modality: PSMA PET/CT | tracer: [18F]PSMA-1007 | view: axial | PET matrix: 200×200
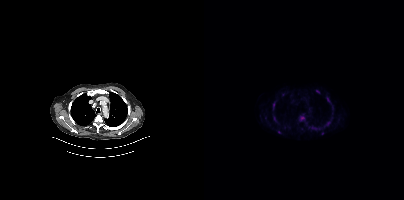
Coordinates are pixels of the whole 404×200 image, on the PET (right) panel. (showing 10 of 12 foci) PSMA-avid tumor lesion bounding boxes (x0, y0)-(x1, y1): (299, 116)-(304, 120) / (324, 121)-(330, 127) / (327, 97)-(330, 102) / (273, 103)-(274, 109) / (312, 127)-(317, 129). Small PSMA-avid foci (2 to 4 PET voxels across) near (center x, center y): (317, 91) / (279, 132) / (274, 118) / (322, 133) / (332, 107).